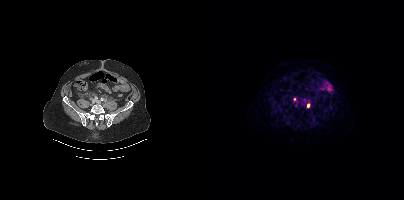
Coordinates are pixels of the whole 404×200 image, on the PET (right) panel. PSMA-avid tumor lesion bounding boxes:
| # | x0 | y0 | x1 | y1 |
|---|---|---|---|---|
| 1 | 293 | 97 | 296 | 101 |
Small PSMA-avid focus (2 to 4 PET voxels across) near (center x, center y): (308, 105).
Paired axial CT (left) and PSMA PET (right), [18F]PSMA-1007 tracer.